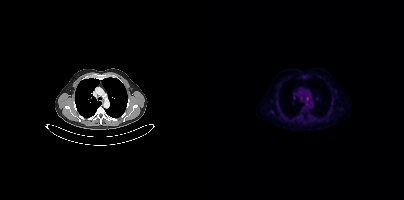
Two-panel axial: CT | PSMA PET, [18F]PSMA-1007 tracer. Acquired on Siemens Biograph mCT Flow 20. Coordinates are pixels of the whole 404×200 image, on the PET (right) panel. Small PSMA-avid focus (2 to 4 PET voxels across) near (center x, center y): (307, 98).